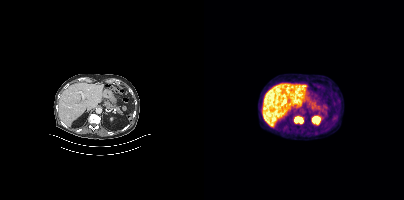
{"modality":"PSMA PET/CT","view":"axial","tracer":"18F","image_size":[404,200],"boxes_on":"pet_panel","coord_format":"x0,y0,x1,y1","lesion_bboxes":[[294,117,303,123]]}